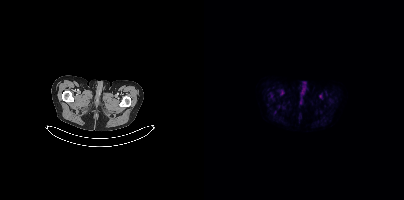
- Left: CT. Right: PSMA PET, same axial level, 18F-PSMA tracer
- slice position z = -1615 mm
Findings: Negative for PSMA-avid disease on this slice.